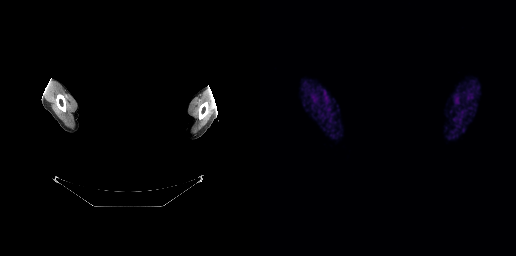
{"image_size":[516,256],"boxes_on":"pet_panel","coord_format":"x0,y0,x1,y1","psma_avid_lesions":false,"de-identification":"head region blacked out before release","modality":"PSMA PET/CT","view":"axial","tracer":"[68Ga]Ga-PSMA-11"}